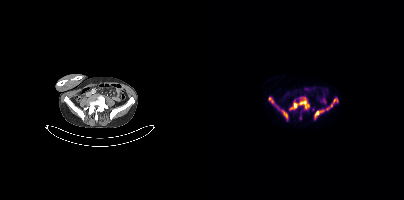
Technique: Left: CT. Right: PSMA PET, same axial level, 18F tracer.
Findings: Coordinates are pixels of the whole 404×200 image, on the PET (right) panel. PSMA-avid tumor lesion bounding boxes (x0, y0)-(x1, y1): (289, 97)-(309, 109) | (269, 97)-(287, 118) | (326, 97)-(338, 109) | (314, 110)-(320, 119). Small PSMA-avid focus (2 to 4 PET voxels across) near (center x, center y): (323, 110).